Technique: Left: CT. Right: PSMA PET, same axial level, 18F-PSMA tracer. acquired on Siemens Biograph mCT Flow 20. slice position z = -654 mm. PET matrix 200×200, 4.1 mm in-plane voxel size.
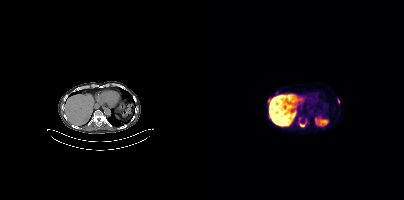
Findings: Coordinates are pixels of the whole 404×200 image, on the PET (right) panel. PSMA-avid tumor lesion bounding boxes (x0,y0,x1,y1): [299,122,306,127]; [268,98,269,102]; [338,99,339,103]. Small PSMA-avid foci (2 to 4 PET voxels across) near (center x, center y): (277, 92); (300, 118).